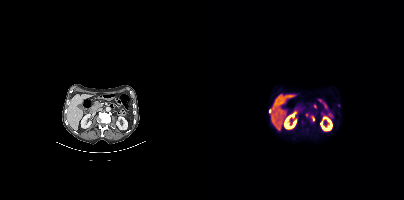
Coordinates are pixels of the whole 404×200 image, on the PET (right) panel. PSMA-avid tumor lesion bounding box (x0, y0)-(x1, y1): (311, 116)-(314, 121). Small PSMA-avid foci (2 to 4 PET voxels across) near (center x, center y): (339, 105); (306, 115); (269, 111).
modality: PSMA PET/CT | tracer: [18F]PSMA-1007 | view: axial | PET matrix: 200×200